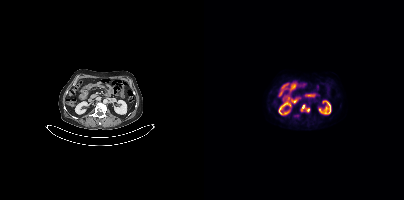
Coordinates are pixels of the whole 404×200 image, on the PET (right) panel. PSMA-avid tumor lesion bounding box (x0,y0,x1,y1): [301,105,304,110]. Small PSMA-avid focus (2 to 4 PET voxels across) near (center x, center y): (308, 109).